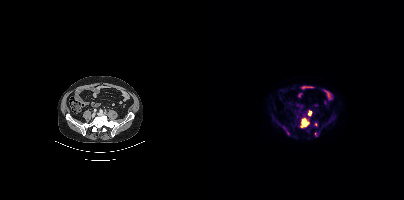
Technique: Paired axial CT (left) and PSMA PET (right), 18F-PSMA tracer. acquired on Siemens Biograph mCT Flow 20. slice position z = -1441 mm. PET matrix 200×200, 4.1 mm in-plane voxel size.
Findings: Coordinates are pixels of the whole 404×200 image, on the PET (right) panel. (showing 3 of 4 foci) PSMA-avid tumor lesion bounding boxes (x0,y0,x1,y1): [300,118,309,127]; [308,110,311,115]. Small PSMA-avid focus (2 to 4 PET voxels across) near (center x, center y): (315, 124).